Technique: Left: CT. Right: PSMA PET, same axial level, [68Ga]Ga-PSMA-11 tracer. slice 114 of 263.
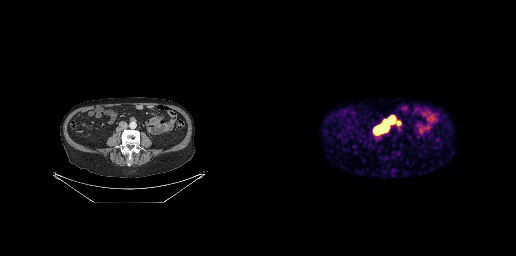
Findings: Coordinates are pixels of the whole 516×256 image, on the PET (right) panel. PSMA-avid tumor lesion bounding box (x0,y0,x1,y1): [374,117,394,133]. Small PSMA-avid focus (2 to 4 PET voxels across) near (center x, center y): (398, 122).